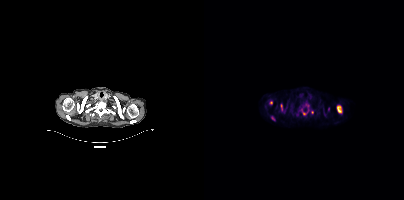
{"image_size":[404,200],"boxes_on":"pet_panel","coord_format":"x0,y0,x1,y1","partial":true,"lesion_bboxes":[[337,105,341,112],[281,104,282,110]],"small_foci_centers":[[271,102],[307,105],[304,113],[312,112],[328,108]],"modality":"PSMA PET/CT","view":"axial","tracer":"18F-PSMA"}